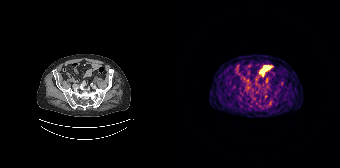
Coordinates are pixels of the whole 340×168 image, on the PET (right) panel. Small PSMA-avid focus (2 to 4 PET voxels across) near (center x, center y): (265, 96).